Two-panel axial: CT | PSMA PET, [18F]PSMA-1007 tracer. Acquired on GE Discovery 690.
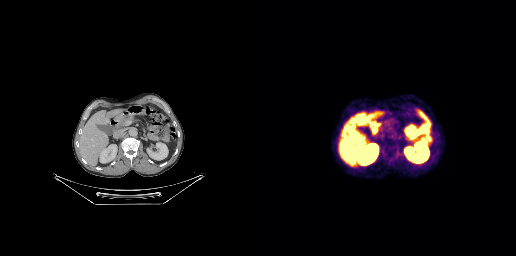
No PSMA-avid tumor lesions on this slice.